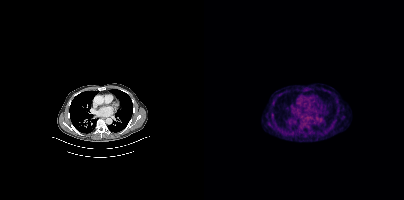
modality: PSMA PET/CT | tracer: 18F-PSMA | view: axial
Coordinates are pixels of the whole 404×200 image, on the PET (right) panel. PSMA-avid tumor lesion bounding box (x0, y0)-(x1, y1): (300, 119)-(304, 122).